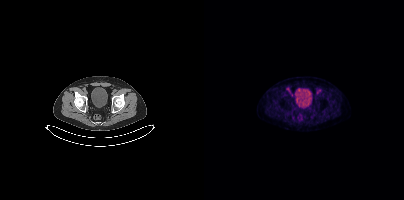
{"modality":"PSMA PET/CT","view":"axial","tracer":"18F-PSMA","image_size":[404,200],"boxes_on":"pet_panel","coord_format":"x0,y0,x1,y1","partial":true,"lesion_bboxes":[]}